Left: CT. Right: PSMA PET, same axial level, 18F-PSMA tracer. Acquired on Siemens Biograph mCT Flow 20. PET matrix 200×200, 4.1 mm in-plane voxel size.
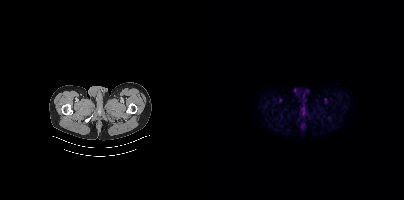
This slice has no annotated PSMA-avid lesion.